Technique: Left: CT. Right: PSMA PET, same axial level, 18F-PSMA tracer. acquired on GE Discovery 690. slice position z = -796 mm.
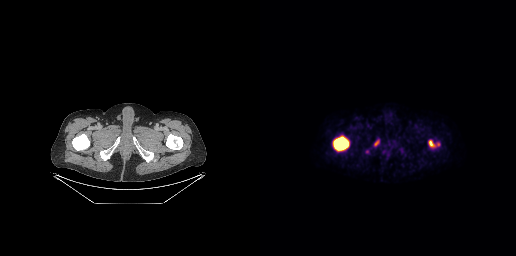
Findings: Coordinates are pixels of the whole 516×256 image, on the PET (right) panel. PSMA-avid tumor lesion bounding boxes (x0,y0,x1,y1): [333,136,349,151]; [428,140,439,147]; [374,140,379,145].